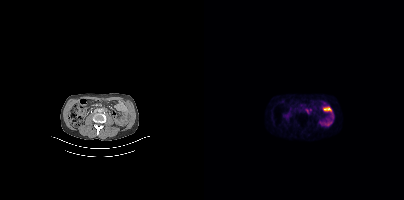
Paired axial CT (left) and PSMA PET (right), 18F tracer. Acquired on Siemens Biograph mCT Flow 20. Coordinates are pixels of the whole 404×200 image, on the PET (right) panel. PSMA-avid tumor lesion bounding box (x0, y0)-(x1, y1): (305, 108)-(311, 113).